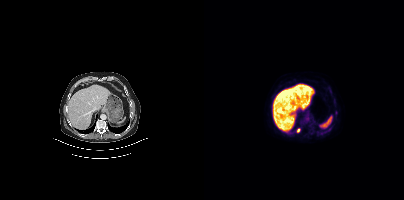
{"image_size":[404,200],"boxes_on":"pet_panel","coord_format":"x0,y0,x1,y1","lesion_bboxes":[],"small_foci_centers":[[298,130]],"modality":"PSMA PET/CT","view":"axial","tracer":"18F-PSMA"}